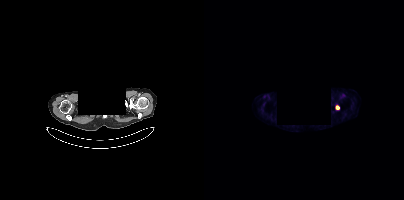
Coordinates are pixels of the whole 404×200 image, on the PET (right) panel. Small PSMA-avid focus (2 to 4 PET voxels across) near (center x, center y): (337, 107). Left: CT. Right: PSMA PET, same axial level, 18F tracer. Head region blanked for anonymization (face removed).